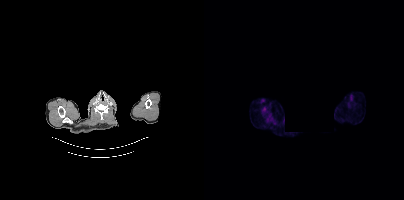
modality: PSMA PET/CT | tracer: [18F]PSMA-1007 | view: axial | PET matrix: 200×200 | redaction: region blacked out before release
Coordinates are pixels of the whole 404×200 image, on the PET (right) panel. PSMA-avid tumor lesion bounding box (x0, y0)-(x1, y1): (262, 107)-(266, 111).